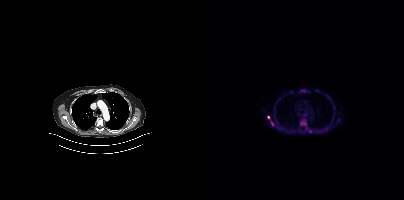
Technique: Two-panel axial: CT | PSMA PET, 18F-PSMA tracer. acquired on Siemens Biograph mCT Flow 20. slice position z = -1071 mm. PET matrix 200×200, 4.1 mm in-plane voxel size.
Findings: Coordinates are pixels of the whole 404×200 image, on the PET (right) panel. (showing 4 of 7 foci) PSMA-avid tumor lesion bounding boxes (x0,y0,x1,y1): [300,119,306,125]; [325,126,329,130]; [271,121,273,125]. Small PSMA-avid focus (2 to 4 PET voxels across) near (center x, center y): (268, 117).